Two-panel axial: CT | PSMA PET, 18F tracer. PET matrix 256×256, 2.7 mm in-plane voxel size.
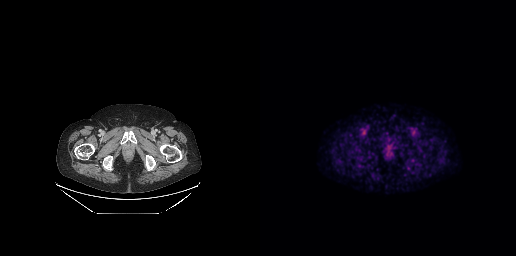
No PSMA-avid tumor lesions on this slice.